An anonymization step blacked out a rectangle over the head in this scan. Two-panel axial: CT | PSMA PET, 18F tracer. Slice position z = -767 mm. PET matrix 200×200, 4.1 mm in-plane voxel size.
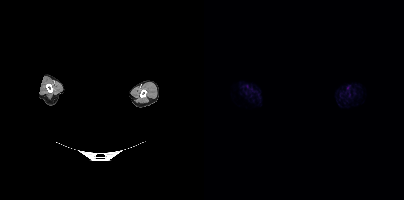
No tumor lesions annotated on this slice.